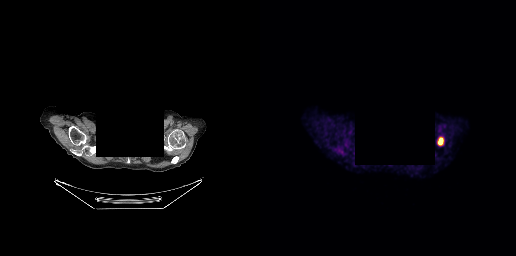
The head region is masked for de-identification. Left: CT. Right: PSMA PET, same axial level, 18F-PSMA tracer. Acquired on GE Discovery 690. PET matrix 256×256, 2.7 mm in-plane voxel size.
Coordinates are pixels of the whole 516×256 image, on the PET (right) panel. PSMA-avid tumor lesion bounding boxes:
| # | x0 | y0 | x1 | y1 |
|---|---|---|---|---|
| 1 | 438 | 137 | 443 | 145 |